modality: PSMA PET/CT | tracer: 68Ga | view: axial
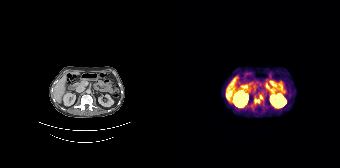
Coordinates are pixels of the whole 340×168 image, on the PET (right) panel. PSMA-avid tumor lesion bounding box (x0, y0)-(x1, y1): (254, 95)-(262, 103).